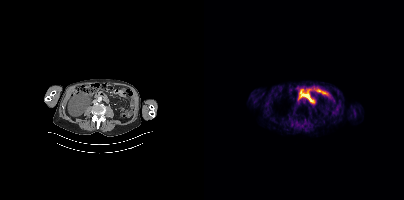
Left: CT. Right: PSMA PET, same axial level, 18F-PSMA tracer. Negative for PSMA-avid disease on this slice.